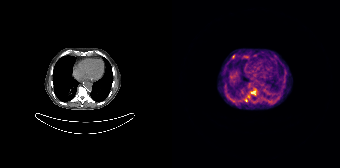
{"modality":"PSMA PET/CT","view":"axial","tracer":"[68Ga]Ga-PSMA-11","image_size":[340,168],"boxes_on":"pet_panel","coord_format":"x0,y0,x1,y1","partial":true,"lesion_bboxes":[[251,90,255,94],[244,97,247,101]],"small_foci_centers":[[248,96]]}